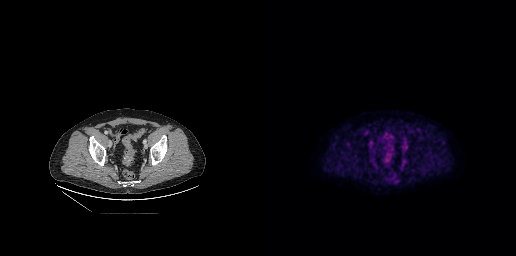
{"modality":"PSMA PET/CT","view":"axial","tracer":"18F-PSMA","image_size":[516,256],"boxes_on":"pet_panel","coord_format":"x0,y0,x1,y1","partial":true,"lesion_bboxes":[[394,180,398,183]]}